Two-panel axial: CT | PSMA PET, [18F]PSMA-1007 tracer. Acquired on Siemens Biograph 64-4R TruePoint. PET matrix 168×168, 4.1 mm in-plane voxel size.
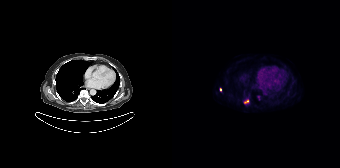
Coordinates are pixels of the whole 340×168 image, on the PET (right) panel. PSMA-avid tumor lesion bounding box (x0, y0)-(x1, y1): (244, 99)-(248, 103). Small PSMA-avid focus (2 to 4 PET voxels across) near (center x, center y): (220, 89).